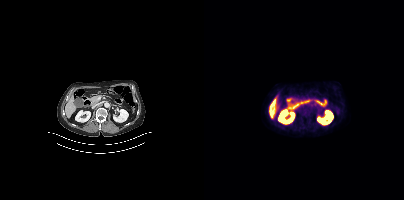
Negative for PSMA-avid disease on this slice.